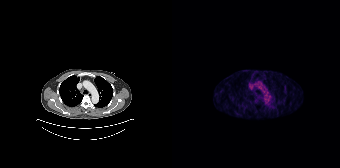
- Left: CT. Right: PSMA PET, same axial level, 18F tracer
- acquired on Siemens Biograph 64-4R TruePoint
- PET matrix 168×168, 4.1 mm in-plane voxel size
Findings: Negative for PSMA-avid disease on this slice.